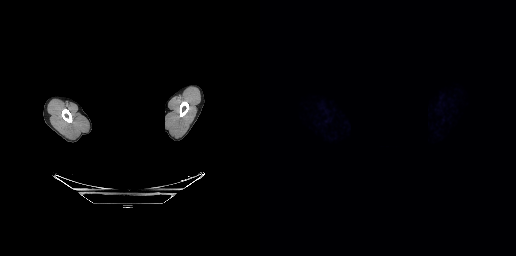
No tumor lesions annotated on this slice.
An anonymization step blacked out a rectangle over the head in this scan.